modality: PSMA PET/CT | tracer: 18F | view: axial
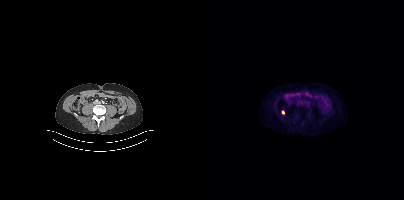
Coordinates are pixels of the whole 404×200 image, on the PET (right) panel. Small PSMA-avid focus (2 to 4 PET voxels across) near (center x, center y): (283, 112).